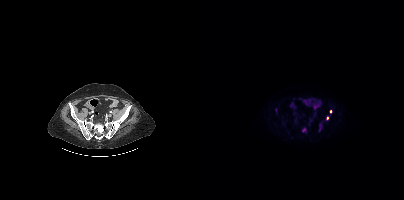
modality: PSMA PET/CT | tracer: 18F-PSMA | view: axial | PET matrix: 200×200
Coordinates are pixels of the whole 404×200 image, on the PET (right) panel. Small PSMA-avid foci (2 to 4 PET voxels across) near (center x, center y): (327, 117), (330, 111).